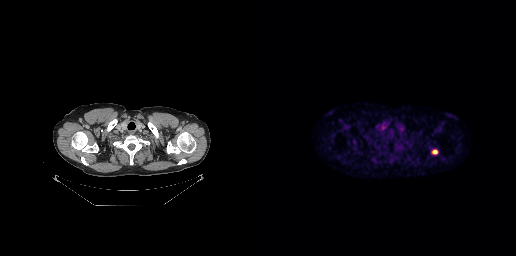
Paired axial CT (left) and PSMA PET (right), [18F]PSMA-1007 tracer. Slice position z = -181 mm. PET matrix 256×256, 2.7 mm in-plane voxel size.
Coordinates are pixels of the whole 516×256 image, on the PET (right) panel. PSMA-avid tumor lesion bounding boxes:
| # | x0 | y0 | x1 | y1 |
|---|---|---|---|---|
| 1 | 432 | 150 | 437 | 153 |